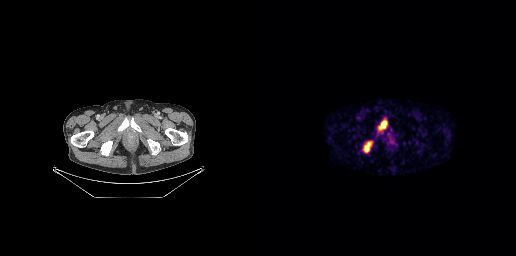
{"modality":"PSMA PET/CT","view":"axial","tracer":"68Ga-PSMA","image_size":[516,256],"boxes_on":"pet_panel","coord_format":"x0,y0,x1,y1","lesion_bboxes":[[363,141,372,152],[378,120,387,131]]}